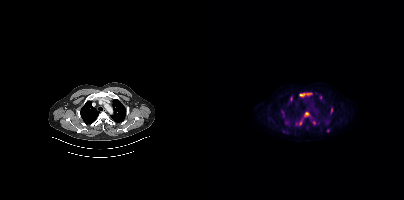
Findings: Coordinates are pixels of the whole 404×200 image, on the PET (right) panel. (showing 10 of 11 foci) PSMA-avid tumor lesion bounding boxes (x0,y0,x1,y1): [299,93,311,96], [297,118,302,125], [290,96,292,101], [305,112,308,116], [331,108,332,112]. Small PSMA-avid foci (2 to 4 PET voxels across) near (center x, center y): (320, 97), (313, 122), (328, 130), (283, 115), (282, 130).
Technique: Paired axial CT (left) and PSMA PET (right), 18F tracer. acquired on Siemens Biograph mCT Flow 20. slice 295 of 395.